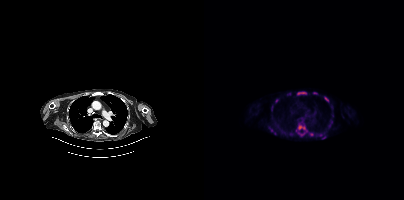
modality: PSMA PET/CT | tracer: [18F]PSMA-1007 | view: axial
Coordinates are pixels of the whole 404×200 image, on the PET (right) panel. (showing 9 of 12 foci) PSMA-avid tumor lesion bounding boxes (x0, y0)-(x1, y1): (298, 125)-(305, 129) / (270, 129)-(276, 134) / (324, 97)-(328, 101) / (309, 133)-(313, 136) / (318, 133)-(322, 136) / (298, 92)-(305, 93). Small PSMA-avid foci (2 to 4 PET voxels across) near (center x, center y): (323, 137) / (276, 100) / (314, 93).